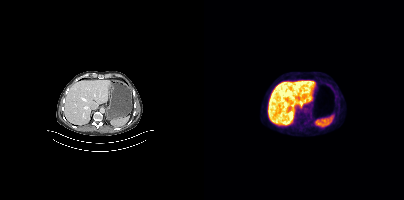
- Two-panel axial: CT | PSMA PET, 18F-PSMA tracer
Findings: Negative for PSMA-avid disease on this slice.